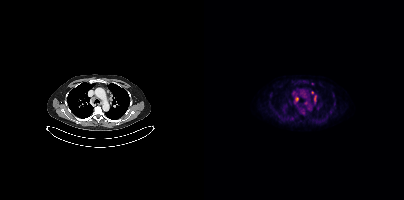
- Two-panel axial: CT | PSMA PET, 18F tracer
- slice position z = -1047 mm
Findings: Coordinates are pixels of the whole 404×200 image, on the PET (right) panel. (showing 6 of 9 foci) PSMA-avid tumor lesion bounding boxes (x0, y0)-(x1, y1): (295, 97)-(298, 101); (301, 109)-(304, 113); (304, 101)-(308, 104); (314, 96)-(315, 100). Small PSMA-avid foci (2 to 4 PET voxels across) near (center x, center y): (312, 92); (292, 118).